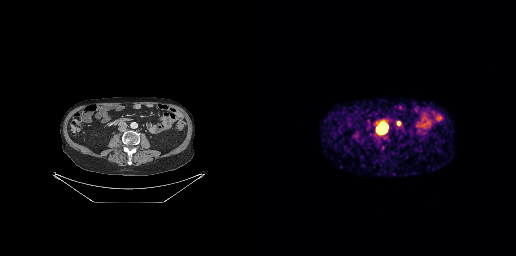
modality: PSMA PET/CT | tracer: [68Ga]Ga-PSMA-11 | view: axial | PET matrix: 256×256
Coordinates are pixels of the whole 516×256 image, on the PET (right) panel. (showing 1 of 2 foci) PSMA-avid tumor lesion bounding box (x0,y0,x1,y1): [377,125,385,132].